Left: CT. Right: PSMA PET, same axial level, 68Ga tracer. Acquired on GE Discovery 690. PET matrix 256×256, 2.7 mm in-plane voxel size. Facial anatomy redacted by setting a rectangular region of the head to black.
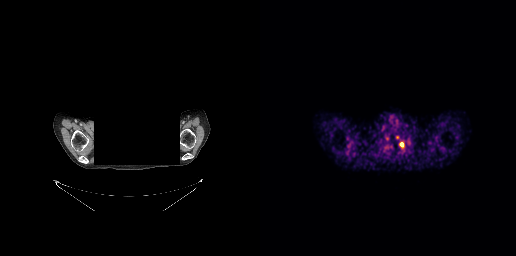
Coordinates are pixels of the whole 516×256 image, on the PET (right) panel. PSMA-avid tumor lesion bounding boxes (x0, y0)-(x1, y1): (399, 142)-(404, 147); (396, 135)-(399, 139). Small PSMA-avid focus (2 to 4 PET voxels across) near (center x, center y): (386, 137).